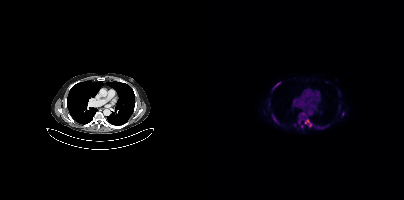
Findings: Coordinates are pixels of the whole 404×200 image, on the PET (right) panel. (showing 7 of 8 foci) PSMA-avid tumor lesion bounding boxes (x1, y1, x2, y2): x1=272 y1=114 x2=278 y2=123 | x1=322 y1=125 x2=329 y2=128 | x1=273 y1=82 x2=280 y2=88 | x1=305 y1=120 x2=309 y2=123. Small PSMA-avid foci (2 to 4 PET voxels across) near (center x, center y): (342, 114) | (310, 125) | (301, 126).
Technique: Two-panel axial: CT | PSMA PET, 18F tracer. acquired on Siemens Biograph mCT Flow 20. slice position z = -564 mm.